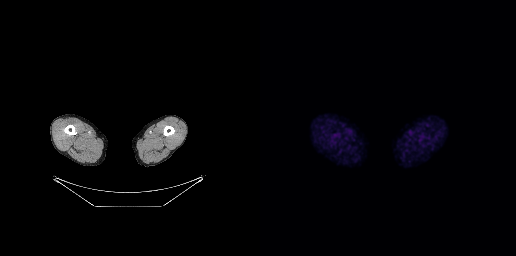
No PSMA-avid tumor lesions on this slice. Left: CT. Right: PSMA PET, same axial level, 18F tracer. Acquired on GE Discovery 690. PET matrix 256×256, 2.7 mm in-plane voxel size.